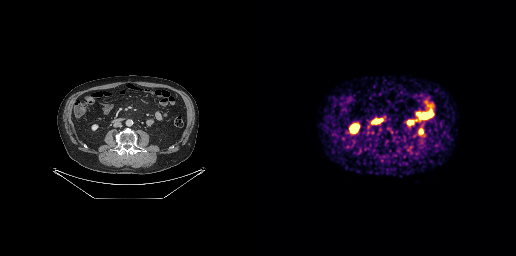
{"image_size":[516,256],"boxes_on":"pet_panel","coord_format":"x0,y0,x1,y1","lesion_bboxes":[],"small_foci_centers":[[387,128]],"modality":"PSMA PET/CT","view":"axial","tracer":"[68Ga]Ga-PSMA-11"}